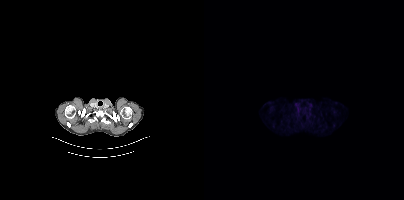
{"modality":"PSMA PET/CT","view":"axial","tracer":"[18F]PSMA-1007","image_size":[404,200],"boxes_on":"pet_panel","coord_format":"x0,y0,x1,y1","psma_avid_lesions":false}